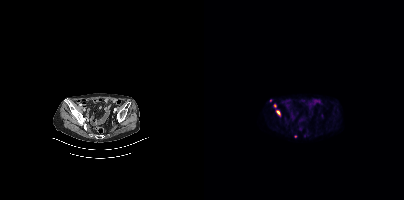
- Left: CT. Right: PSMA PET, same axial level, [68Ga]Ga-PSMA-11 tracer
- acquired on Siemens Biograph mCT Flow 20
- slice 88 of 409
Findings: Coordinates are pixels of the whole 404×200 image, on the PET (right) panel. PSMA-avid tumor lesion bounding box (x0, y0)-(x1, y1): (276, 111)-(280, 114). Small PSMA-avid foci (2 to 4 PET voxels across) near (center x, center y): (274, 105); (304, 135); (270, 100); (295, 136).